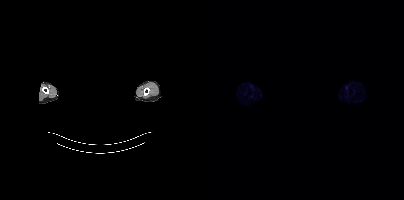
Technique: Paired axial CT (left) and PSMA PET (right), 18F-PSMA tracer. PET matrix 200×200, 4.1 mm in-plane voxel size.
Note: Head region blanked for anonymization (face removed).
Findings: No tumor lesions annotated on this slice.